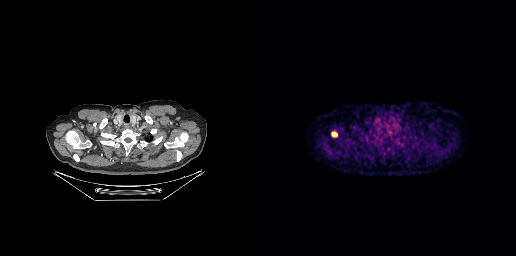
{"modality":"PSMA PET/CT","view":"axial","tracer":"[18F]PSMA-1007","image_size":[516,256],"boxes_on":"pet_panel","coord_format":"x0,y0,x1,y1","lesion_bboxes":[[332,132,337,136]]}